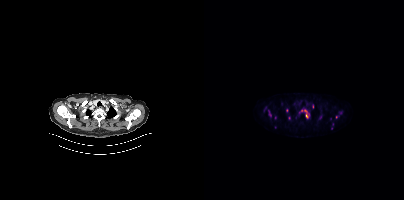
Coordinates are pixels of the whole 404×200 image, on the PET (right) panel. (showing 4 of 6 foci) Small PSMA-avid foci (2 to 4 PET voxels across) near (center x, center y): (289, 118) / (306, 115) / (286, 110) / (305, 110). Left: CT. Right: PSMA PET, same axial level, 18F tracer. Acquired on Siemens Biograph mCT Flow 20. PET matrix 200×200, 4.1 mm in-plane voxel size.